- Paired axial CT (left) and PSMA PET (right), 18F tracer
- acquired on Siemens Biograph mCT Flow 20
- slice 370 of 423
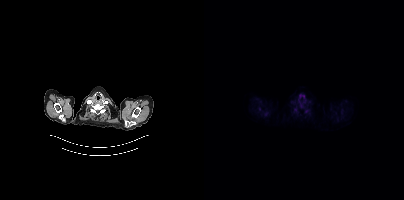
Findings: Coordinates are pixels of the whole 404×200 image, on the PET (right) panel. Small PSMA-avid focus (2 to 4 PET voxels across) near (center x, center y): (306, 110).